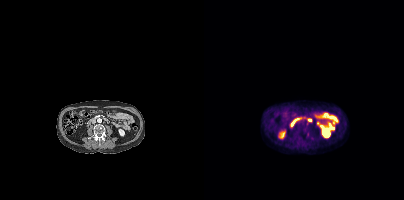
{"modality":"PSMA PET/CT","view":"axial","tracer":"18F-PSMA","image_size":[404,200],"boxes_on":"pet_panel","coord_format":"x0,y0,x1,y1","psma_avid_lesions":false}